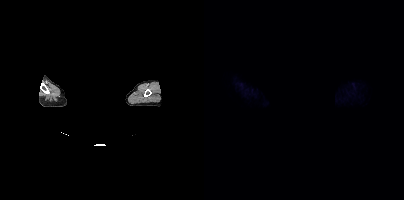
No PSMA-avid tumor lesions on this slice. Privacy masking over the head, with the pixels inside a rectangle set to black. Two-panel axial: CT | PSMA PET, 18F-PSMA tracer. Acquired on Siemens Biograph mCT Flow 20. Slice 411 of 433.